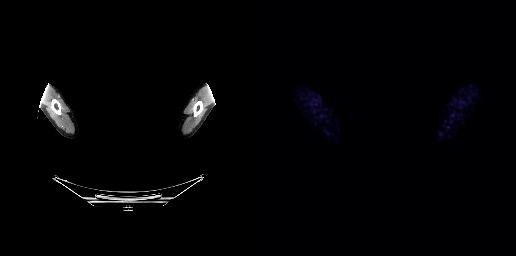
Two-panel axial: CT | PSMA PET, [68Ga]Ga-PSMA-11 tracer. Slice 181 of 189. The head region is masked for de-identification. No tumor lesions annotated on this slice.